Technique: Left: CT. Right: PSMA PET, same axial level, [18F]PSMA-1007 tracer. acquired on Siemens Biograph mCT Flow 20. slice position z = -761 mm. PET matrix 200×200, 4.1 mm in-plane voxel size.
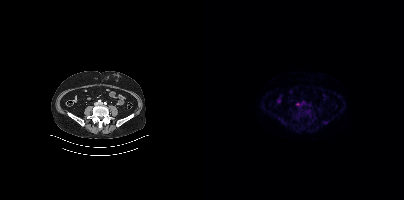
Findings: Coordinates are pixels of the whole 404×200 image, on the PET (right) panel. Small PSMA-avid focus (2 to 4 PET voxels across) near (center x, center y): (297, 104).